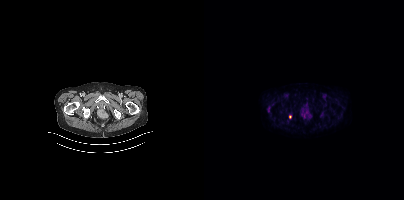
Two-panel axial: CT | PSMA PET, [18F]PSMA-1007 tracer. PET matrix 200×200, 4.1 mm in-plane voxel size. Only PSMA-avid lesion pieces thinner than 2 PET voxels on this slice (not listed).